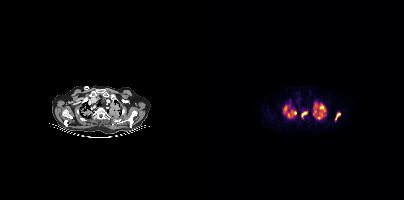
Coordinates are pixels of the whole 404×200 image, on the PET (right) panel. (showing 7 of 9 foci) PSMA-avid tumor lesion bounding boxes (x0, y0)-(x1, y1): (317, 103)-(325, 119) / (301, 112)-(307, 117) / (292, 111)-(296, 114) / (335, 113)-(340, 119) / (284, 105)-(287, 110). Small PSMA-avid foci (2 to 4 PET voxels across) near (center x, center y): (314, 114) / (288, 115). Paired axial CT (left) and PSMA PET (right), 18F-PSMA tracer.